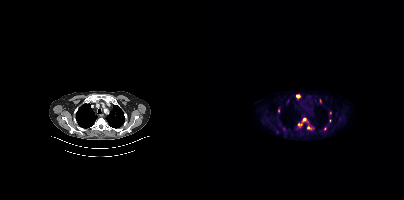
Coordinates are pixels of the whole 404×200 image, on the PET (right) panel. (showing 5 of 7 foci) PSMA-avid tumor lesion bounding boxes (x0, y0)-(x1, y1): (298, 118)-(308, 127) | (307, 126)-(311, 129). Small PSMA-avid foci (2 to 4 PET voxels across) near (center x, center y): (297, 96) | (330, 112) | (324, 128).